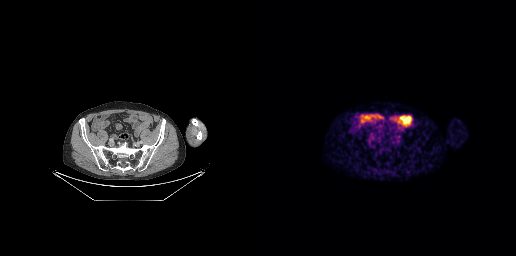
- Two-panel axial: CT | PSMA PET, [68Ga]Ga-PSMA-11 tracer
- slice position z = -709 mm
Findings: No tumor lesions annotated on this slice.